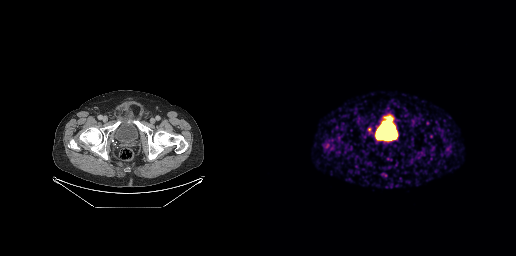
Findings: Coordinates are pixels of the whole 516×256 image, on the PET (right) panel. PSMA-avid tumor lesion bounding box (x1, y1, x2, y2): x1=368 y1=127 x2=371 y2=131.
- Two-panel axial: CT | PSMA PET, 68Ga-PSMA tracer
- PET matrix 256×256, 2.7 mm in-plane voxel size